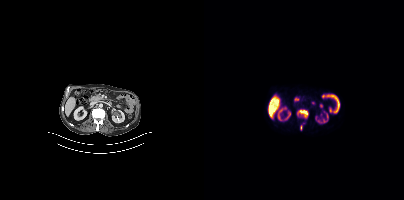
{"modality":"PSMA PET/CT","view":"axial","tracer":"[18F]PSMA-1007","image_size":[404,200],"boxes_on":"pet_panel","coord_format":"x0,y0,x1,y1","partial":true,"lesion_bboxes":[[299,110,307,117]]}